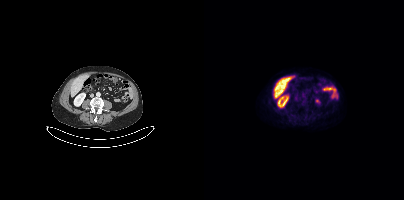
modality: PSMA PET/CT | tracer: 18F-PSMA | view: axial | PET matrix: 200×200
No tumor lesions annotated on this slice.